- the head region is masked for de-identification
- Paired axial CT (left) and PSMA PET (right), 68Ga-PSMA tracer
- acquired on Siemens Biograph mCT Flow 20
- PET matrix 200×200, 4.1 mm in-plane voxel size
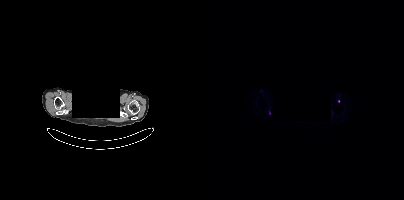
Findings: Coordinates are pixels of the whole 404×200 image, on the PET (right) panel. Small PSMA-avid foci (2 to 4 PET voxels across) near (center x, center y): (269, 113); (338, 100).